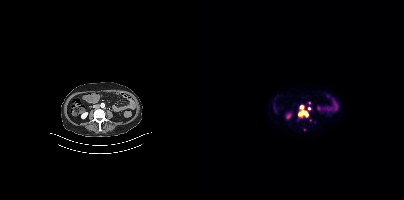
Coordinates are pixels of the whole 404×200 image, on the PET (right) panel. PSMA-avid tumor lesion bounding box (x0, y0)-(x1, y1): (298, 107)-(308, 116). Small PSMA-avid focus (2 to 4 PET voxels across) near (center x, center y): (309, 108).